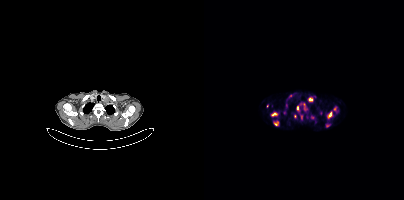
{"modality":"PSMA PET/CT","view":"axial","tracer":"68Ga-PSMA","image_size":[404,200],"boxes_on":"pet_panel","coord_format":"x0,y0,x1,y1","partial":true,"lesion_bboxes":[[327,111,332,118],[271,112,277,116],[308,97,313,100],[274,121,278,125],[296,106,298,111],[300,115,302,119]],"small_foci_centers":[[312,117],[334,109],[267,105],[295,115],[327,125],[290,95],[283,111]]}